modality: PSMA PET/CT | tracer: 18F-PSMA | view: axial
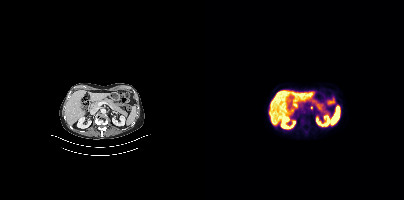
Coordinates are pixels of the whole 404×200 image, on the PET (right) panel. Small PSMA-avid focus (2 to 4 PET voxels across) near (center x, center y): (311, 107).